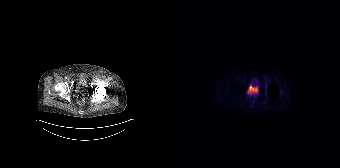
Two-panel axial: CT | PSMA PET, 18F tracer. Slice position z = -1150 mm. PET matrix 168×168, 4.1 mm in-plane voxel size. Negative for PSMA-avid disease on this slice.